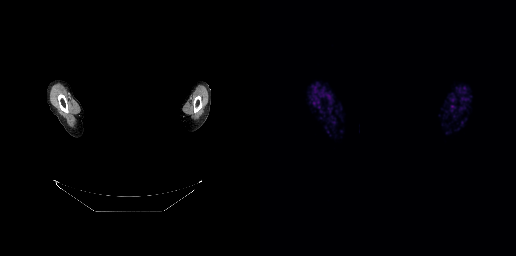
modality: PSMA PET/CT | tracer: 68Ga | view: axial | de-identification: face masked with black rectangle
No PSMA-avid tumor lesions on this slice.